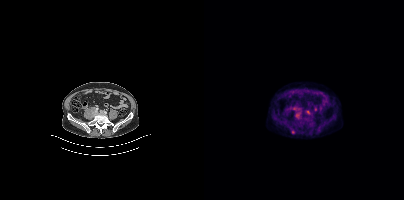
Coordinates are pixels of the whole 404×200 image, on the PET (right) panel. Small PSMA-avid focus (2 to 4 PET voxels across) near (center x, center y): (293, 132).